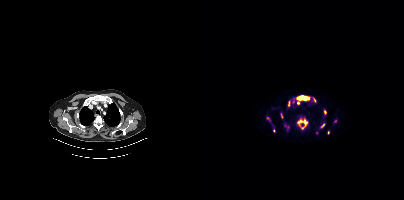
Two-panel axial: CT | PSMA PET, [18F]PSMA-1007 tracer. Slice position z = 208 mm.
Coordinates are pixels of the whole 404×200 image, on the PET (right) panel. PSMA-avid tumor lesion bounding boxes (partial; 1 more focus not listed):
| # | x0 | y0 | x1 | y1 |
|---|---|---|---|---|
| 1 | 297 | 119 | 307 | 129 |
| 2 | 297 | 95 | 309 | 100 |
| 3 | 281 | 113 | 282 | 118 |
Small PSMA-avid foci (2 to 4 PET voxels across) near (center x, center y): (322, 125); (288, 103); (325, 112); (314, 99); (328, 132); (298, 102); (273, 130).